- Left: CT. Right: PSMA PET, same axial level, 18F-PSMA tracer
- slice position z = -124 mm
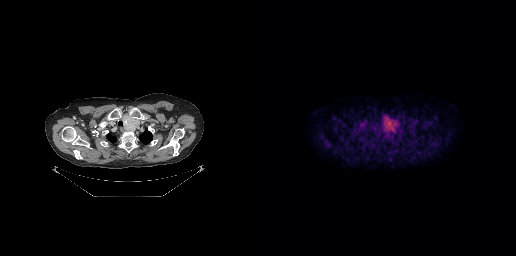
Findings: Coordinates are pixels of the whole 516×256 image, on the PET (right) panel. PSMA-avid tumor lesion bounding box (x0,y0,x1,y1): [383,116,399,132].